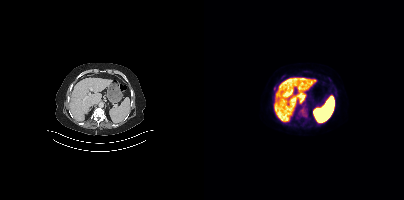
No PSMA-avid tumor lesions on this slice.